Technique: Two-panel axial: CT | PSMA PET, 18F-PSMA tracer. slice 77 of 263. PET matrix 256×256, 2.7 mm in-plane voxel size.
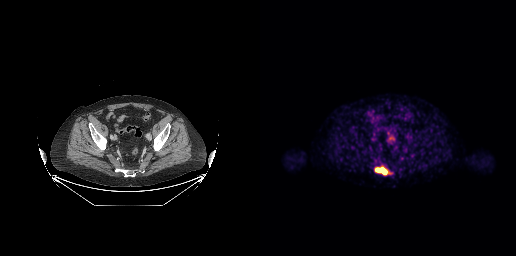
Findings: Coordinates are pixels of the whole 516×256 image, on the PET (right) panel. PSMA-avid tumor lesion bounding box (x1, y1, x2, y2): x1=375 y1=166 x2=389 y2=175.